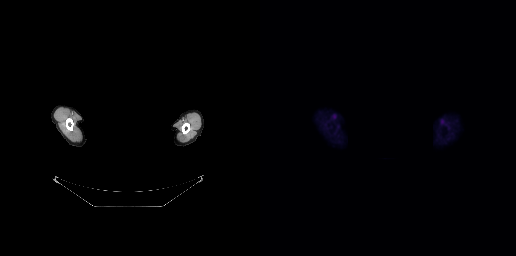
Technique: Two-panel axial: CT | PSMA PET, 18F tracer. slice 242 of 263.
Note: A rectangle over the head was blacked out to remove identifiable facial features.
Findings: This slice has no annotated PSMA-avid lesion.